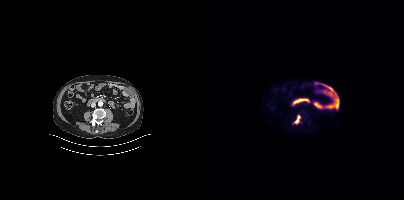
{"modality":"PSMA PET/CT","view":"axial","tracer":"[18F]PSMA-1007","image_size":[404,200],"boxes_on":"pet_panel","coord_format":"x0,y0,x1,y1","lesion_bboxes":[[293,116,299,123]]}